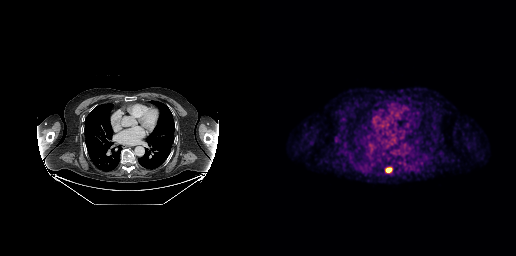
Left: CT. Right: PSMA PET, same axial level, 18F tracer. Slice 186 of 263. PET matrix 256×256, 2.7 mm in-plane voxel size.
Coordinates are pixels of the whole 516×256 image, on the PET (right) panel. PSMA-avid tumor lesion bounding boxes:
| # | x0 | y0 | x1 | y1 |
|---|---|---|---|---|
| 1 | 385 | 167 | 392 | 172 |